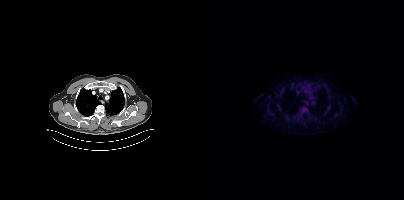
{"modality":"PSMA PET/CT","view":"axial","tracer":"18F-PSMA","image_size":[404,200],"boxes_on":"pet_panel","coord_format":"x0,y0,x1,y1","psma_avid_lesions":false}